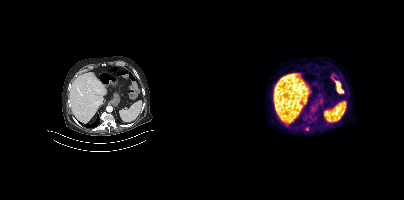
- Two-panel axial: CT | PSMA PET, [18F]PSMA-1007 tracer
- acquired on Siemens Biograph mCT Flow 20
- slice position z = 1150 mm
Findings: Negative for PSMA-avid disease on this slice.